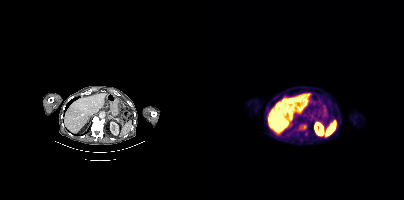
Coordinates are pixels of the whole 404×200 image, on the PET (right) panel. (showing 2 of 3 foci) PSMA-avid tumor lesion bounding boxes (x0, y0)-(x1, y1): (299, 124)-(306, 130) / (304, 132)-(308, 136).